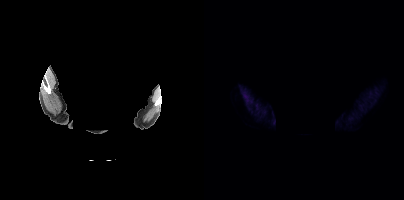
A rectangle over the head was blacked out to remove identifiable facial features. Left: CT. Right: PSMA PET, same axial level, 18F-PSMA tracer. Slice 384 of 431. PET matrix 200×200, 4.1 mm in-plane voxel size. No tumor lesions annotated on this slice.